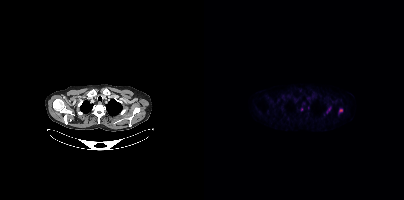
Two-panel axial: CT | PSMA PET, [18F]PSMA-1007 tracer. Acquired on Siemens Biograph mCT Flow 20. Slice position z = 346 mm. PET matrix 200×200, 4.1 mm in-plane voxel size. Coordinates are pixels of the whole 404×200 image, on the PET (right) panel. (showing 4 of 6 foci) PSMA-avid tumor lesion bounding box (x1, y1, x2, y2): x1=326 y1=107 x2=330 y2=113. Small PSMA-avid foci (2 to 4 PET voxels across) near (center x, center y): (340, 110) | (301, 109) | (267, 111).